Paired axial CT (left) and PSMA PET (right), [18F]PSMA-1007 tracer. Slice position z = -930 mm.
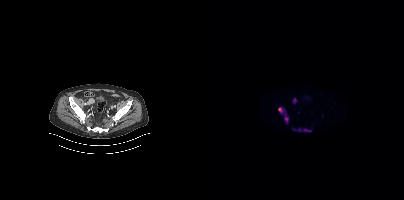
Coordinates are pixels of the whole 404×200 image, on the PET (right) panel. PSMA-avid tumor lesion bounding boxes:
| # | x0 | y0 | x1 | y1 |
|---|---|---|---|---|
| 1 | 297 | 128 | 307 | 131 |
| 2 | 278 | 107 | 282 | 112 |
| 3 | 287 | 117 | 288 | 122 |
Small PSMA-avid foci (2 to 4 PET voxels across) near (center x, center y): (295, 100); (311, 129).